Paired axial CT (left) and PSMA PET (right), 18F-PSMA tracer. Slice position z = -485 mm.
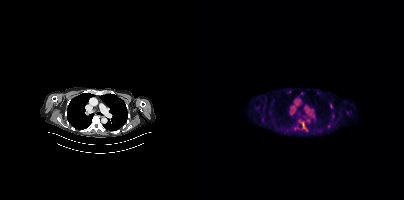
Coordinates are pixels of the whole 404×200 image, on the PET (right) panel. PSMA-avid tumor lesion bounding boxes (partial; 1 more focus not listed):
| # | x0 | y0 | x1 | y1 |
|---|---|---|---|---|
| 1 | 300 | 122 | 307 | 130 |
Small PSMA-avid focus (2 to 4 PET voxels across) near (center x, center y): (331, 105).